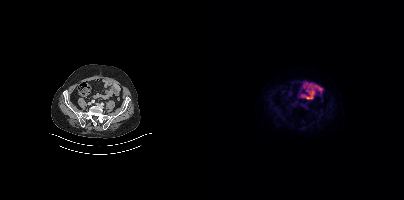
Findings: No tumor lesions annotated on this slice.
Technique: Two-panel axial: CT | PSMA PET, [18F]PSMA-1007 tracer. PET matrix 200×200, 4.1 mm in-plane voxel size.